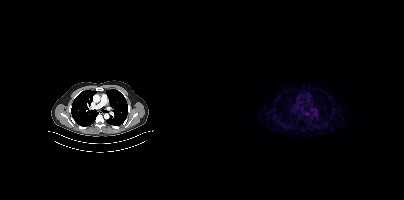
Technique: Two-panel axial: CT | PSMA PET, 68Ga tracer. slice 289 of 411. PET matrix 200×200, 4.1 mm in-plane voxel size.
Findings: No PSMA-avid tumor lesions on this slice.